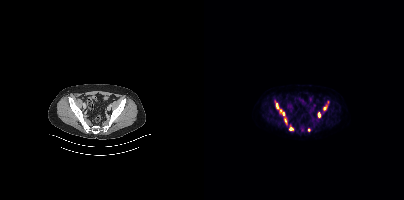
Findings: Coordinates are pixels of the whole 404×200 image, on the PET (right) panel. PSMA-avid tumor lesion bounding boxes (x1, y1, x2, y2): x1=276 y1=103 x2=284 y2=115 | x1=289 y1=127 x2=293 y2=130 | x1=318 y1=112 x2=320 y2=117 | x1=284 y1=118 x2=286 y2=123. Small PSMA-avid foci (2 to 4 PET voxels across) near (center x, center y): (325, 108) | (308, 130).
Technique: Two-panel axial: CT | PSMA PET, 18F-PSMA tracer. PET matrix 200×200, 4.1 mm in-plane voxel size.